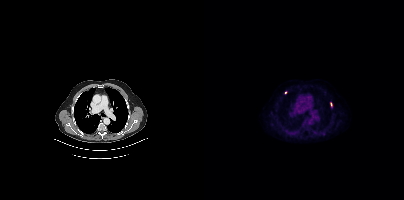
{"modality":"PSMA PET/CT","view":"axial","tracer":"[18F]PSMA-1007","image_size":[404,200],"boxes_on":"pet_panel","coord_format":"x0,y0,x1,y1","lesion_bboxes":[],"small_foci_centers":[[285,92],[331,104]]}